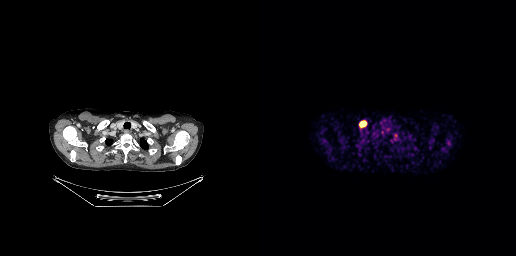
Left: CT. Right: PSMA PET, same axial level, 68Ga tracer. Acquired on GE Discovery 690. Slice 151 of 189. Coordinates are pixels of the whole 516×256 image, on the PET (right) panel. PSMA-avid tumor lesion bounding box (x0, y0)-(x1, y1): (360, 121)-(365, 126).